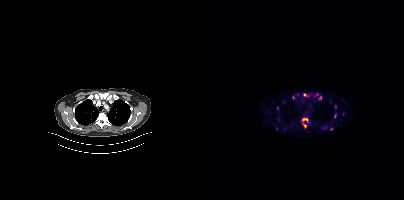
{"modality":"PSMA PET/CT","view":"axial","tracer":"18F","image_size":[404,200],"boxes_on":"pet_panel","coord_format":"x0,y0,x1,y1","partial":true,"lesion_bboxes":[[302,118,308,121],[303,123,306,127],[334,113,336,117]],"small_foci_centers":[[320,97],[308,95],[335,106],[293,97],[297,94],[304,94],[331,128]]}